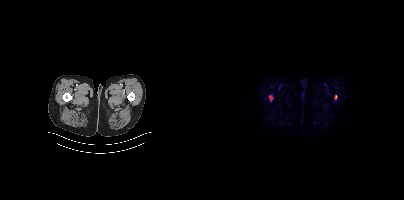
Two-panel axial: CT | PSMA PET, 18F tracer. Slice 33 of 429. Coordinates are pixels of the whole 404×200 image, on the PET (right) panel. PSMA-avid tumor lesion bounding boxes (x1, y1, x2, y2): x1=269 y1=95 x2=272 y2=100 | x1=335 y1=95 x2=336 y2=99.